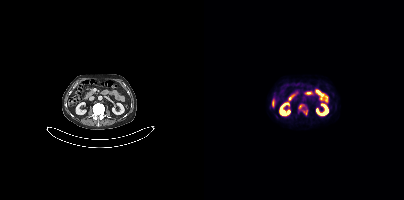
Technique: Paired axial CT (left) and PSMA PET (right), 18F tracer. acquired on Siemens Biograph mCT Flow 20. PET matrix 200×200, 4.1 mm in-plane voxel size.
Findings: Coordinates are pixels of the whole 404×200 image, on the PET (right) panel. PSMA-avid tumor lesion bounding box (x0, y0)-(x1, y1): (298, 104)-(307, 115).